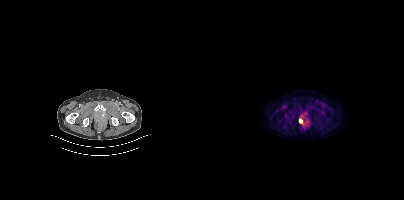
modality: PSMA PET/CT | tracer: 18F | view: axial | PET matrix: 200×200
Coordinates are pixels of the whole 404×200 image, on the PET (right) panel. PSMA-avid tumor lesion bounding box (x0,y0,x1,y1): [299,119,302,123].